Technique: Paired axial CT (left) and PSMA PET (right), [18F]PSMA-1007 tracer. acquired on Siemens Biograph mCT Flow 20. slice position z = 44 mm. PET matrix 200×200, 4.1 mm in-plane voxel size.
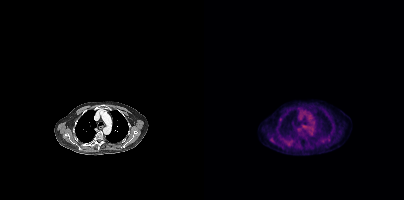
Findings: Coordinates are pixels of the whole 404×200 image, on the PET (right) panel. (showing 1 of 2 foci) Small PSMA-avid focus (2 to 4 PET voxels across) near (center x, center y): (280, 119).